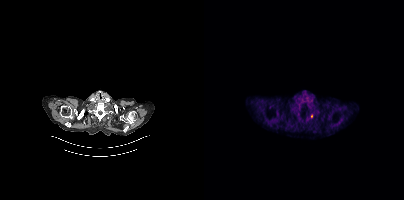
{"image_size":[404,200],"boxes_on":"pet_panel","coord_format":"x0,y0,x1,y1","lesion_bboxes":[],"small_foci_centers":[[311,115]],"modality":"PSMA PET/CT","view":"axial","tracer":"[68Ga]Ga-PSMA-11"}